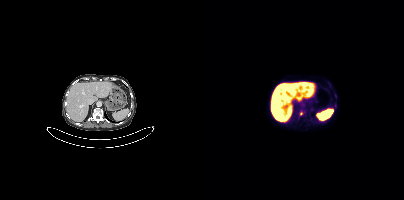
Findings: Coordinates are pixels of the whole 404×200 image, on the PET (right) panel. PSMA-avid tumor lesion bounding box (x1, y1, x2, y2): x1=300 y1=111 x2=303 y2=115.
- Paired axial CT (left) and PSMA PET (right), 18F-PSMA tracer
- slice position z = -504 mm